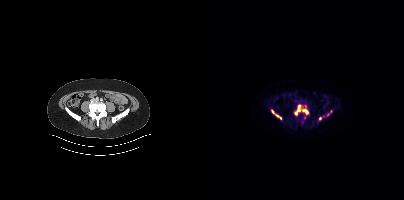
{"modality":"PSMA PET/CT","view":"axial","tracer":"18F-PSMA","image_size":[404,200],"boxes_on":"pet_panel","coord_format":"x0,y0,x1,y1","partial":true,"lesion_bboxes":[[295,105,300,114],[271,110,281,119],[302,109,308,113]],"small_foci_centers":[[320,118],[327,114]]}